Technique: Paired axial CT (left) and PSMA PET (right), 68Ga tracer. acquired on GE Discovery 690. PET matrix 256×256, 2.7 mm in-plane voxel size.
Note: The head region is masked for de-identification.
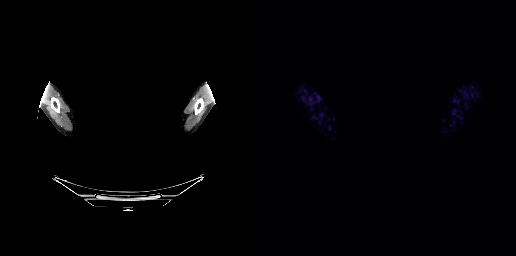
Findings: No PSMA-avid tumor lesions on this slice.